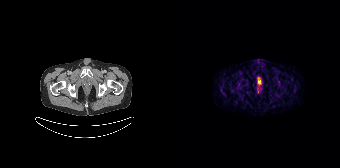
Two-panel axial: CT | PSMA PET, 68Ga-PSMA tracer. This slice has no annotated PSMA-avid lesion.